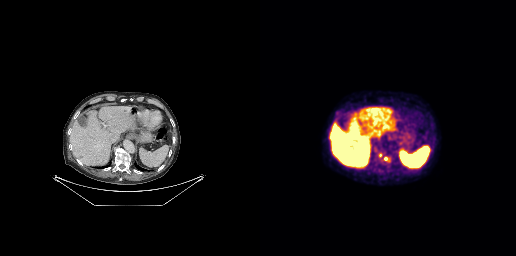
Coordinates are pixels of the whole 516×256 image, on the PET (right) panel. PSMA-avid tumor lesion bounding box (x0, y0)-(x1, y1): (376, 152)-(388, 160). Left: CT. Right: PSMA PET, same axial level, [18F]PSMA-1007 tracer. Acquired on GE Discovery 690. Slice 162 of 263. PET matrix 256×256, 2.7 mm in-plane voxel size.